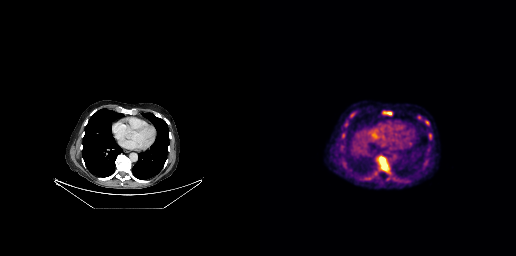
Coordinates are pixels of the whole 516×256 image, on the PET (right) panel. PSMA-avid tumor lesion bounding boxes (x0,y0,x1,y1): [379,156,388,170]; [382,111,392,115]; [350,112,355,117]; [425,120,429,125]; [429,133,431,139]; [344,121,348,126]. Small PSMA-avid focus (2 to 4 PET voxels across) near (center x, center y): (343, 135).